Left: CT. Right: PSMA PET, same axial level, 68Ga tracer. Acquired on Siemens Biograph mCT Flow 20. PET matrix 200×200, 4.1 mm in-plane voxel size.
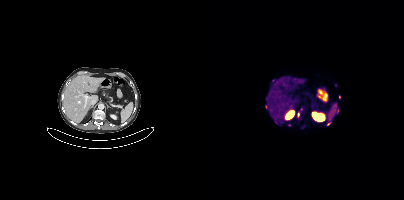
Coordinates are pixels of the whole 404×200 image, on the PET (right) panel. (showing 5 of 8 foci) Small PSMA-avid foci (2 to 4 PET voxels across) near (center x, center y): (328, 123); (298, 114); (339, 97); (338, 111); (335, 84).